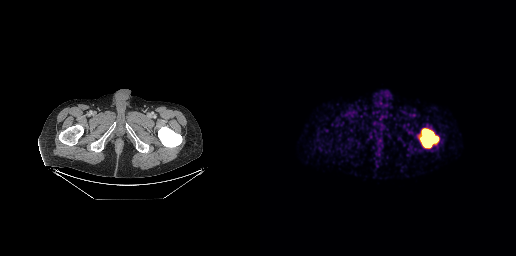
Technique: Paired axial CT (left) and PSMA PET (right), 68Ga-PSMA tracer.
Findings: Coordinates are pixels of the whole 516×256 image, on the PET (right) panel. PSMA-avid tumor lesion bounding box (x0, y0)-(x1, y1): (419, 128)-(439, 148).